- Two-panel axial: CT | PSMA PET, 18F tracer
- slice position z = -914 mm
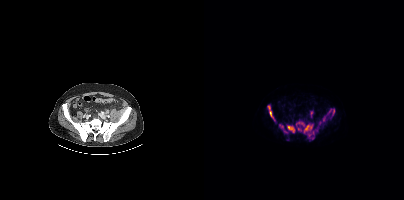
Findings: Coordinates are pixels of the whole 404×200 image, on the PET (right) panel. (showing 9 of 13 foci) PSMA-avid tumor lesion bounding boxes (x0,y0,x1,y1): [304,125,312,132], [287,125,294,132], [267,105,274,120], [327,108,334,116], [308,134,314,140], [313,129,317,132], [323,116,325,121]. Small PSMA-avid foci (2 to 4 PET voxels across) near (center x, center y): (281, 126), (285, 131).